modality: PSMA PET/CT | tracer: 18F-PSMA | view: axial
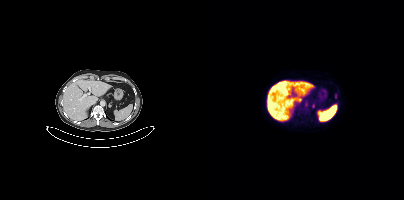
Coordinates are pixels of the whole 404×200 image, on the PET (right) panel. Small PSMA-avid focus (2 to 4 PET voxels across) near (center x, center y): (313, 106).